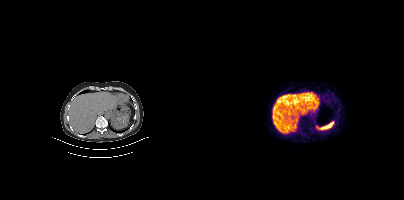
No tumor lesions annotated on this slice.